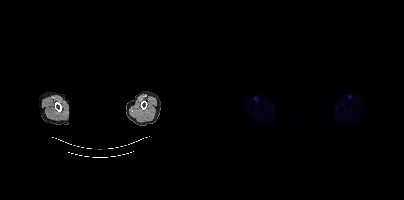
Two-panel axial: CT | PSMA PET, 18F tracer. Acquired on Siemens Biograph mCT Flow 20. Slice position z = -885 mm. PET matrix 200×200, 4.1 mm in-plane voxel size. The face region was removed for patient privacy by blanking a rectangle over the head. This slice has no annotated PSMA-avid lesion.